Two-panel axial: CT | PSMA PET, 18F tracer. PET matrix 256×256, 2.7 mm in-plane voxel size.
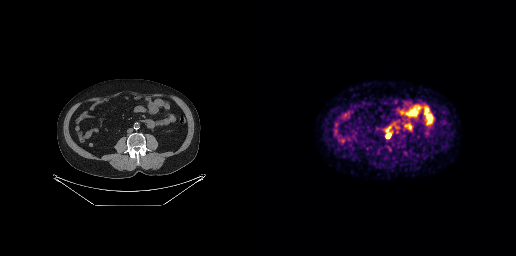
Coordinates are pixels of the whole 516×256 image, on the PET (right) panel. PSMA-avid tumor lesion bounding boxes:
| # | x0 | y0 | x1 | y1 |
|---|---|---|---|---|
| 1 | 386 | 133 | 390 | 138 |
Small PSMA-avid focus (2 to 4 PET voxels across) near (center x, center y): (387, 130).